Face de-identified by blanking a block of the head. Left: CT. Right: PSMA PET, same axial level, 18F tracer. Slice 346 of 389. PET matrix 200×200, 4.1 mm in-plane voxel size.
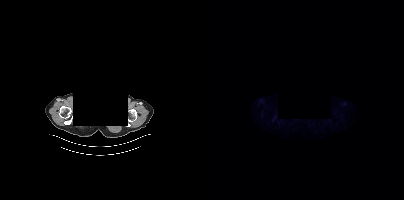
No tumor lesions annotated on this slice.